Paired axial CT (left) and PSMA PET (right), 18F-PSMA tracer.
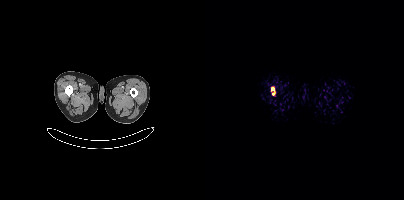
Coordinates are pixels of the whole 404×200 image, on the PET (right) panel. PSMA-avid tumor lesion bounding box (x0,y0,x1,y1): [271,87,274,94].